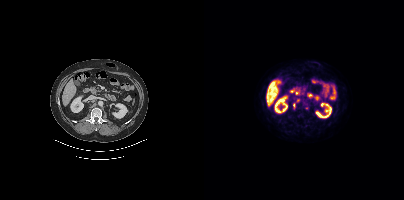
Coordinates are pixels of the whole 404×200 image, on the PET (right) panel. (showing 2 of 3 foci) PSMA-avid tumor lesion bounding box (x0, y0)-(x1, y1): (293, 104)-(295, 108). Small PSMA-avid focus (2 to 4 PET voxels across) near (center x, center y): (307, 107). Left: CT. Right: PSMA PET, same axial level, 18F tracer. Slice position z = -1215 mm. PET matrix 200×200, 4.1 mm in-plane voxel size.